Paired axial CT (left) and PSMA PET (right), [18F]PSMA-1007 tracer. Slice position z = 422 mm. PET matrix 200×200, 4.1 mm in-plane voxel size.
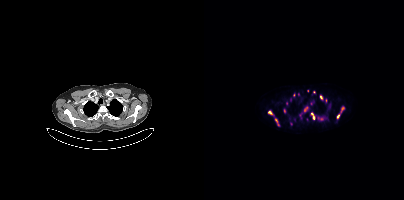
Coordinates are pixels of the whole 404×200 image, on the PET (right) panel. (showing 11 of 18 foci) PSMA-avid tumor lesion bounding boxes (x1, y1, x2, y2): x1=337 y1=106 x2=344 y2=118; x1=318 y1=117 x2=323 y2=120; x1=310 y1=113 x2=315 y2=119; x1=320 y1=95 x2=322 y2=99; x1=268 y1=111 x2=272 y2=114; x1=276 y1=120 x2=279 y2=125. Small PSMA-avid foci (2 to 4 PET voxels across) near (center x, center y): (284, 110); (311, 103); (306, 108); (291, 124); (293, 95).